- Left: CT. Right: PSMA PET, same axial level, 68Ga-PSMA tracer
- slice position z = -700 mm
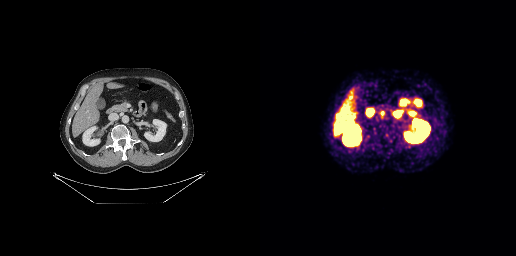
Findings: Coordinates are pixels of the whole 516×256 image, on the PET (right) panel. PSMA-avid tumor lesion bounding box (x1, y1, x2, y2): x1=380 y1=111 x2=384 y2=118.